- Left: CT. Right: PSMA PET, same axial level, 18F tracer
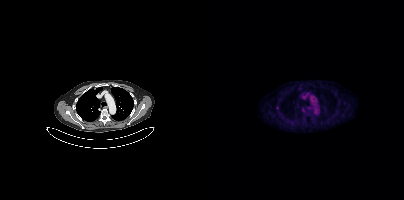
Findings: Coordinates are pixels of the whole 404×200 image, on the PET (right) panel. Small PSMA-avid focus (2 to 4 PET voxels across) near (center x, center y): (277, 107).